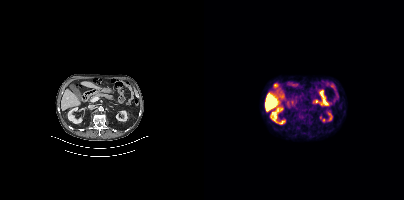
Negative for PSMA-avid disease on this slice.